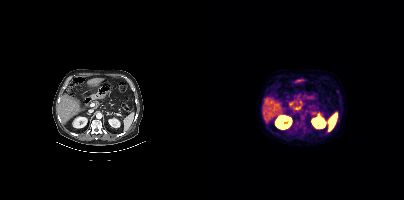
Only PSMA-avid lesion pieces thinner than 2 PET voxels on this slice (not listed).